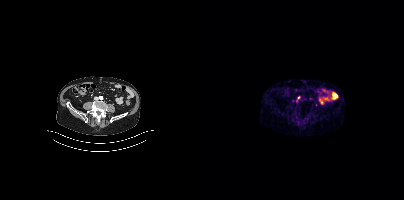
Coordinates are pixels of the whole 404×200 image, on the PET (right) panel. Small PSMA-avid focus (2 to 4 PET voxels across) near (center x, center y): (299, 97). Left: CT. Right: PSMA PET, same axial level, [68Ga]Ga-PSMA-11 tracer. PET matrix 200×200, 4.1 mm in-plane voxel size.